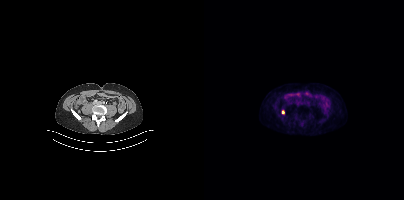
Technique: Paired axial CT (left) and PSMA PET (right), 18F tracer. slice position z = -1342 mm.
Findings: Coordinates are pixels of the whole 404×200 image, on the PET (right) panel. Small PSMA-avid focus (2 to 4 PET voxels across) near (center x, center y): (282, 112).